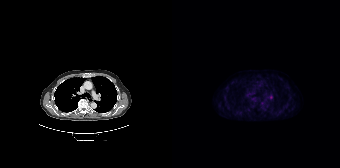
No PSMA-avid tumor lesions on this slice.